Paired axial CT (left) and PSMA PET (right), 18F-PSMA tracer. PET matrix 200×200, 4.1 mm in-plane voxel size.
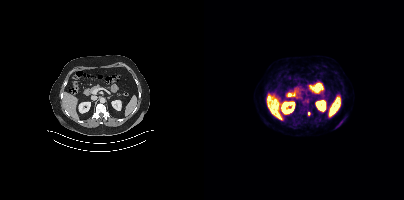
Coordinates are pixels of the whole 404×200 image, on the PET (right) panel. Small PSMA-avid focus (2 to 4 PET voxels across) near (center x, center y): (308, 113).